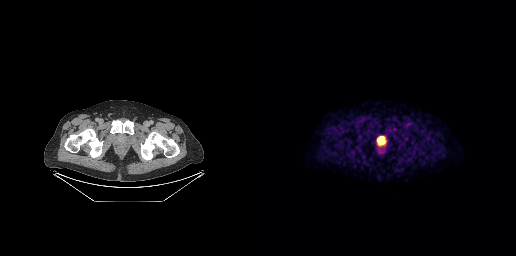
Coordinates are pixels of the whole 516×256 image, on the PET (right) panel. PSMA-avid tumor lesion bounding box (x0,y0,x1,y1): [377,136,384,143].